Paired axial CT (left) and PSMA PET (right), 18F-PSMA tracer. Slice position z = 1362 mm.
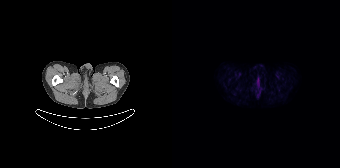
No PSMA-avid tumor lesions on this slice.